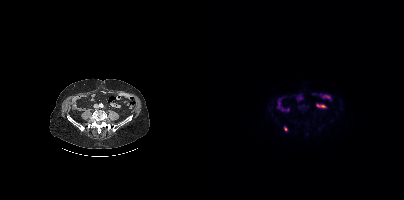
{"image_size":[404,200],"boxes_on":"pet_panel","coord_format":"x0,y0,x1,y1","lesion_bboxes":[],"small_foci_centers":[[285,129]],"modality":"PSMA PET/CT","view":"axial","tracer":"[18F]PSMA-1007"}